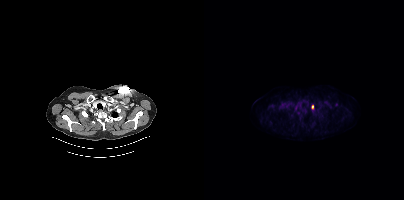
Coordinates are pixels of the whole 404×200 image, on the PET (right) panel. Small PSMA-avid focus (2 to 4 PET voxels across) near (center x, center y): (312, 106).